Technique: Paired axial CT (left) and PSMA PET (right), 18F-PSMA tracer.
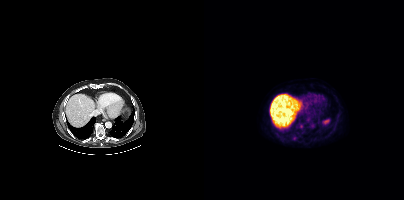
Findings: Coordinates are pixels of the whole 404×200 image, on the PET (right) panel. Small PSMA-avid focus (2 to 4 PET voxels across) near (center x, center y): (294, 138).